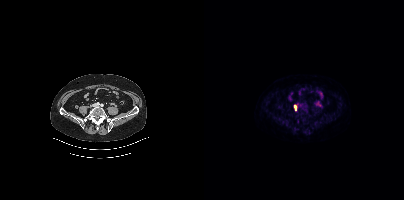
Coordinates are pixels of the whole 404×200 image, on the PET (right) panel. PSMA-avid tumor lesion bounding box (x0, y0)-(x1, y1): (294, 105)-(296, 110).
modality: PSMA PET/CT | tracer: [18F]PSMA-1007 | view: axial | PET matrix: 200×200